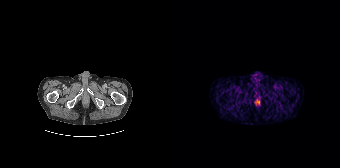
{"modality":"PSMA PET/CT","view":"axial","tracer":"68Ga-PSMA","image_size":[340,168],"boxes_on":"pet_panel","coord_format":"x0,y0,x1,y1","psma_avid_lesions":false}